Technique: Paired axial CT (left) and PSMA PET (right), [18F]PSMA-1007 tracer. acquired on Siemens Biograph mCT Flow 20. slice position z = 530 mm.
Note: The head region is masked for de-identification.
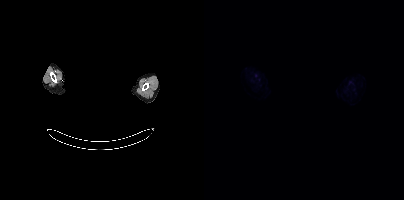
Findings: No PSMA-avid tumor lesions on this slice.